Technique: Two-panel axial: CT | PSMA PET, [18F]PSMA-1007 tracer. slice 277 of 299.
Note: The face region was removed for patient privacy by blanking a rectangle over the head.
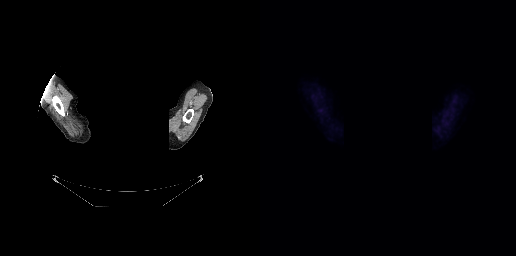
Findings: No PSMA-avid tumor lesions on this slice.